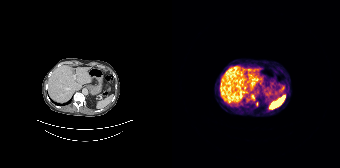
- Paired axial CT (left) and PSMA PET (right), [68Ga]Ga-PSMA-11 tracer
- slice 119 of 195
Findings: Coordinates are pixels of the whole 340×168 image, on the PET (right) panel. (showing 1 of 2 foci) Small PSMA-avid focus (2 to 4 PET voxels across) near (center x, center y): (253, 96).